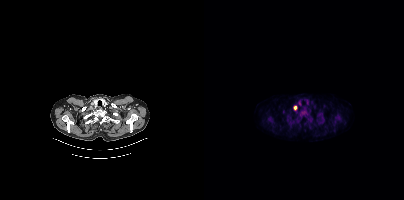
Coordinates are pixels of the whole 404×200 image, on the PET (right) panel. (showing 2 of 3 foci) PSMA-avid tumor lesion bounding boxes (x0,y0,x1,y1): [302,110,305,114], [293,106,297,110].